modality: PSMA PET/CT | tracer: [18F]PSMA-1007 | view: axial
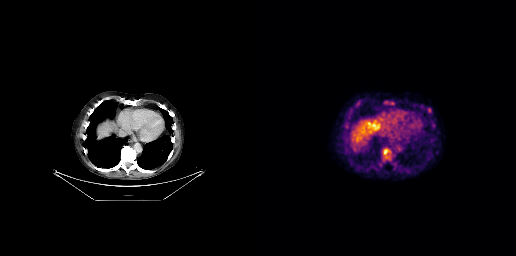
Coordinates are pixels of the whole 516×256 image, on the PET (right) panel. Small PSMA-avid focus (2 to 4 PET voxels across) near (center x, center y): (385, 151).